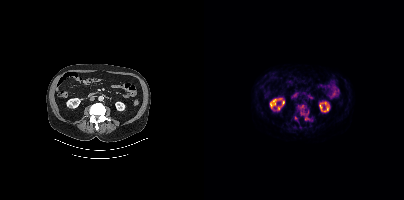
- Two-panel axial: CT | PSMA PET, [18F]PSMA-1007 tracer
- slice 194 of 454
- PET matrix 200×200, 4.1 mm in-plane voxel size
Findings: Coordinates are pixels of the whole 404×200 image, on the PET (right) panel. (showing 3 of 6 foci) Small PSMA-avid foci (2 to 4 PET voxels across) near (center x, center y): (306, 118), (302, 106), (295, 117).